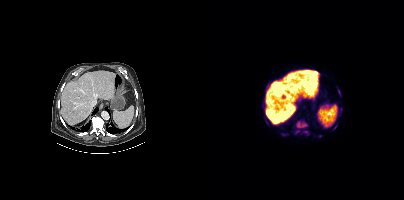
Coordinates are pixels of the whole 404×200 image, on the PET (right) panel. PSMA-avid tumor lesion bounding boxes:
| # | x0 | y0 | x1 | y1 |
|---|---|---|---|---|
| 1 | 296 | 120 | 308 | 128 |
| 2 | 303 | 131 | 308 | 134 |
| 3 | 337 | 87 | 340 | 93 |
| 4 | 295 | 130 | 299 | 133 |
| 5 | 334 | 124 | 337 | 129 |
| 6 | 281 | 133 | 286 | 135 |
Small PSMA-avid focus (2 to 4 PET voxels across) near (center x, center y): (320, 136).
Two-panel axial: CT | PSMA PET, 18F tracer. PET matrix 200×200, 4.1 mm in-plane voxel size.